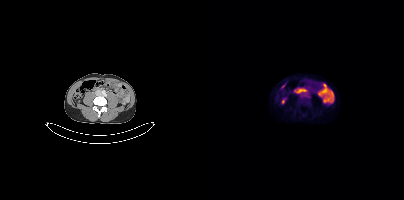
- Paired axial CT (left) and PSMA PET (right), 18F-PSMA tracer
- acquired on Siemens Biograph mCT Flow 20
Findings: No PSMA-avid tumor lesions on this slice.